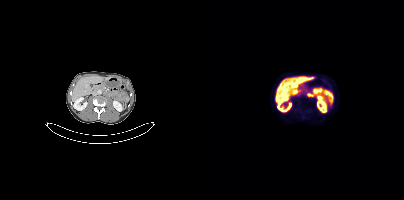
Paired axial CT (left) and PSMA PET (right), [18F]PSMA-1007 tracer. Slice position z = 1413 mm. No tumor lesions annotated on this slice.